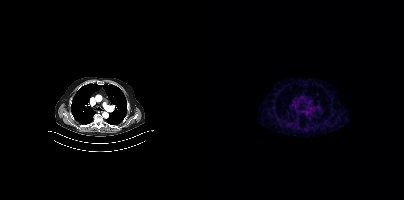
Only PSMA-avid lesion pieces thinner than 2 PET voxels on this slice (not listed). Paired axial CT (left) and PSMA PET (right), [68Ga]Ga-PSMA-11 tracer. Slice 273 of 385.